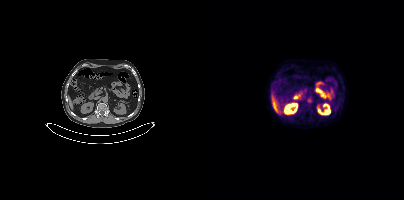
Two-panel axial: CT | PSMA PET, 18F tracer. Acquired on Siemens Biograph mCT Flow 20. Slice position z = -1206 mm. PET matrix 200×200, 4.1 mm in-plane voxel size. This slice has no annotated PSMA-avid lesion.